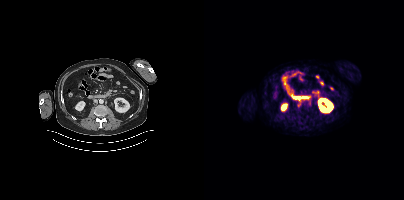
Coordinates are pixels of the whole 404×200 image, on the PET (right) panel. Small PSMA-avid focus (2 to 4 PET voxels across) near (center x, center y): (298, 105).
modality: PSMA PET/CT | tracer: 68Ga-PSMA | view: axial